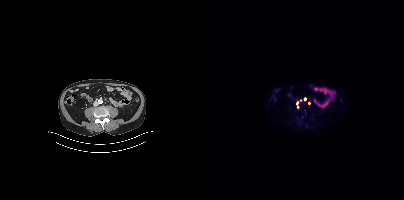
{"image_size":[404,200],"boxes_on":"pet_panel","coord_format":"x0,y0,x1,y1","partial":true,"lesion_bboxes":[],"small_foci_centers":[[304,98],[297,106]],"modality":"PSMA PET/CT","view":"axial","tracer":"18F"}